modality: PSMA PET/CT | tracer: [68Ga]Ga-PSMA-11 | view: axial
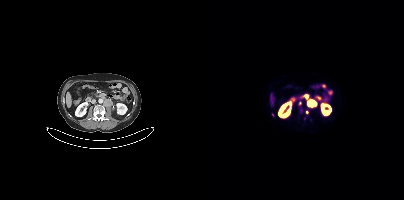
Coordinates are pixels of the whole 404×200 image, on the PET (right) panel. (showing 1 of 3 foci) Small PSMA-avid focus (2 to 4 PET voxels across) near (center x, center y): (273, 114).